Technique: Left: CT. Right: PSMA PET, same axial level, 18F tracer.
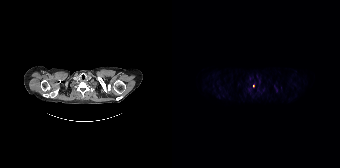
Findings: Coordinates are pixels of the whole 340×168 image, on the PET (right) panel. Small PSMA-avid focus (2 to 4 PET voxels across) near (center x, center y): (253, 85).